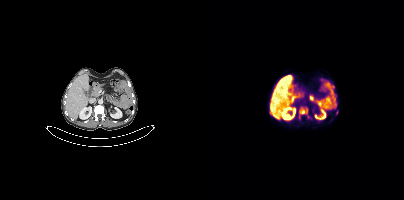
Coordinates are pixels of the whole 404×200 image, on the PET (right) panel. PSMA-avid tumor lesion bounding box (x0,y0,x1,y1): [299,108,307,113].